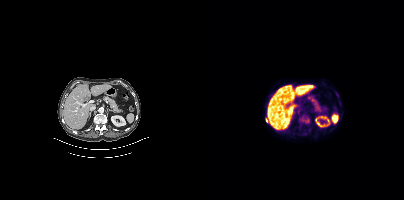
Two-panel axial: CT | PSMA PET, [18F]PSMA-1007 tracer. Coordinates are pixels of the whole 404×200 image, on the PET (right) panel. PSMA-avid tumor lesion bounding box (x0, y0)-(x1, y1): (300, 115)-(310, 123). Small PSMA-avid focus (2 to 4 PET voxels across) near (center x, center y): (266, 120).